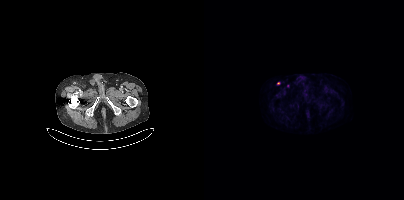
{"modality":"PSMA PET/CT","view":"axial","tracer":"[18F]PSMA-1007","image_size":[404,200],"boxes_on":"pet_panel","coord_format":"x0,y0,x1,y1","lesion_bboxes":[],"small_foci_centers":[[287,85],[278,82]]}